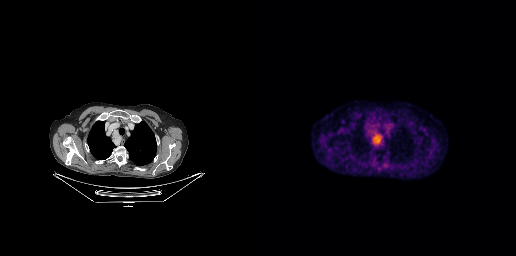
Findings: Coordinates are pixels of the whole 516×256 image, on the PET (right) panel. PSMA-avid tumor lesion bounding box (x1, y1, x2, y2): x1=372 y1=132 x2=382 y2=144.
Technique: Paired axial CT (left) and PSMA PET (right), 18F tracer. acquired on GE Discovery 690. slice 212 of 263.